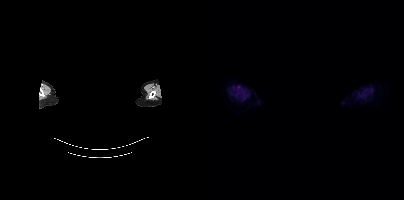
Findings: Negative for PSMA-avid disease on this slice.
Technique: Paired axial CT (left) and PSMA PET (right), 18F-PSMA tracer. slice position z = 588 mm. PET matrix 200×200, 4.1 mm in-plane voxel size.
Note: An anonymization step blacked out a rectangle over the head in this scan.